- Left: CT. Right: PSMA PET, same axial level, [18F]PSMA-1007 tracer
- acquired on Siemens Biograph mCT Flow 20
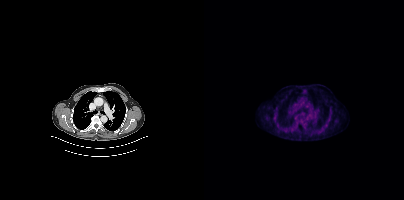
Findings: No tumor lesions annotated on this slice.